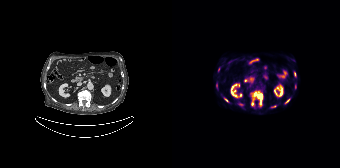
{"modality":"PSMA PET/CT","view":"axial","tracer":"18F-PSMA","image_size":[340,168],"boxes_on":"pet_panel","coord_format":"x0,y0,x1,y1","partial":true,"lesion_bboxes":[[251,91,263,106],[224,98,228,102],[285,99,289,103],[294,72,295,76]],"small_foci_centers":[[240,104],[295,86],[273,106]]}